Left: CT. Right: PSMA PET, same axial level, [68Ga]Ga-PSMA-11 tracer. PET matrix 256×256, 2.7 mm in-plane voxel size.
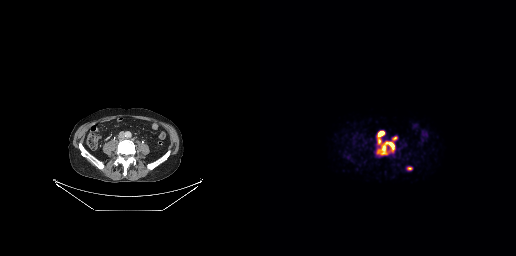
Coordinates are pixels of the whole 516×256 image, on the PET (right) panel. (showing 3 of 4 foci) PSMA-avid tumor lesion bounding boxes (x1, y1, x2, y2): x1=377 y1=141 x2=394 y2=154; x1=378 y1=131 x2=384 y2=143. Small PSMA-avid focus (2 to 4 PET voxels across) near (center x, center y): (394, 138).